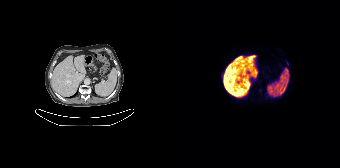
{"image_size":[340,168],"boxes_on":"pet_panel","coord_format":"x0,y0,x1,y1","psma_avid_lesions":false,"modality":"PSMA PET/CT","view":"axial","tracer":"18F"}